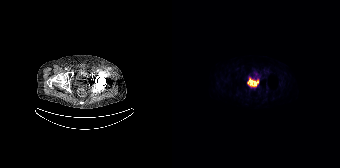
This slice has no annotated PSMA-avid lesion.